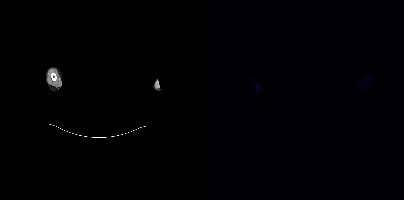
A rectangular block over the head has been blanked out for de-identification.
No PSMA-avid tumor lesions on this slice.